Technique: Left: CT. Right: PSMA PET, same axial level, [18F]PSMA-1007 tracer. slice 119 of 391.
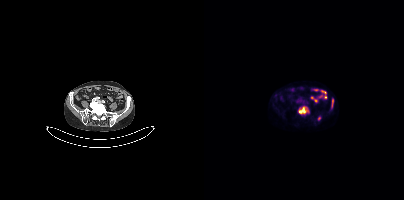
Findings: Coordinates are pixels of the whole 404×200 image, on the PET (right) panel. PSMA-avid tumor lesion bounding boxes (x0, y0)-(x1, y1): (299, 107)-(307, 114) | (318, 116)-(320, 120) | (332, 99)-(333, 106).